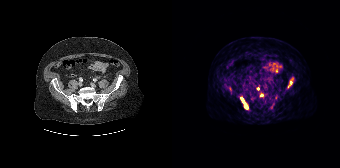
{"modality":"PSMA PET/CT","view":"axial","tracer":"68Ga-PSMA","image_size":[340,168],"boxes_on":"pet_panel","coord_format":"x0,y0,x1,y1","lesion_bboxes":[[240,97,248,109],[288,81,292,87]],"small_foci_centers":[[261,95],[258,88]]}